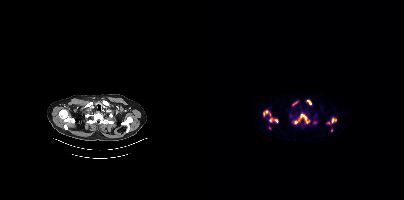
Coordinates are pixels of the whole 404×200 image, on the PET (right) panel. (showing 9 of 10 foci) PSMA-avid tumor lesion bounding boxes (x0,y0,x1,y1): [294,114,309,123]; [331,118,336,122]; [263,111,268,115]; [308,100,311,104]. Small PSMA-avid foci (2 to 4 PET voxels across) near (center x, center y): (275, 120); (270, 119); (269, 128); (328, 122); (331, 130).